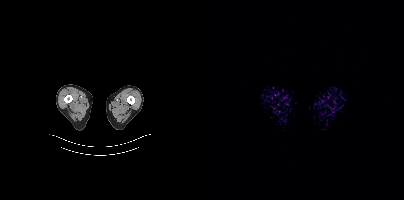
No PSMA-avid tumor lesions on this slice.